modality: PSMA PET/CT | tracer: [68Ga]Ga-PSMA-11 | view: axial | PET matrix: 200×200
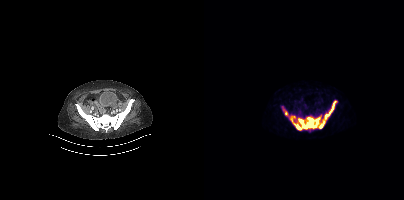
Coordinates are pixels of the whole 404×200 image, on the PET (right) panel. (showing 5 of 6 foci) PSMA-avid tumor lesion bounding boxes (x1, y1, x2, y2): x1=293 y1=116 x2=320 y2=129; x1=326 y1=100 x2=336 y2=116; x1=284 y1=111 x2=291 y2=118. Small PSMA-avid foci (2 to 4 PET voxels across) near (center x, center y): (282, 107); (322, 116).